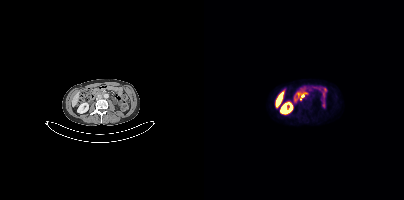
Coordinates are pixels of the whole 404×200 image, on the PET (right) panel. (showing 1 of 2 foci) Small PSMA-avid focus (2 to 4 PET voxels across) near (center x, center y): (302, 96).